An anonymization step blacked out a rectangle over the head in this scan.
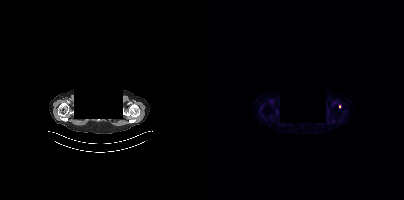
Coordinates are pixels of the whole 404×200 image, on the PET (right) panel. Small PSMA-avid focus (2 to 4 PET voxels across) near (center x, center y): (339, 106).